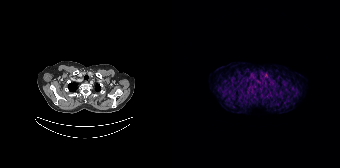
Technique: Two-panel axial: CT | PSMA PET, [68Ga]Ga-PSMA-11 tracer. acquired on Siemens Biograph 64-4R TruePoint. PET matrix 168×168, 4.1 mm in-plane voxel size.
Findings: Coordinates are pixels of the whole 340×168 image, on the PET (right) panel. Small PSMA-avid focus (2 to 4 PET voxels across) near (center x, center y): (266, 75).